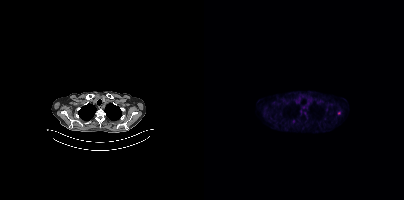
Coordinates are pixels of the whole 404×200 image, on the PET (right) panel. Small PSMA-avid foci (2 to 4 PET voxels across) near (center x, center y): (339, 113) / (293, 121) / (324, 118).